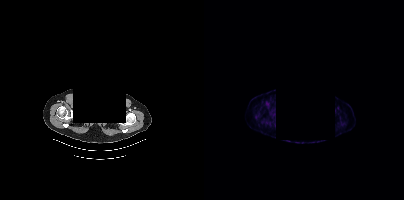
redaction: head region blacked out before release | modality: PSMA PET/CT | tracer: 18F | view: axial
This slice has no annotated PSMA-avid lesion.